Technique: Paired axial CT (left) and PSMA PET (right), 18F-PSMA tracer. acquired on GE Discovery 690. slice 106 of 263.
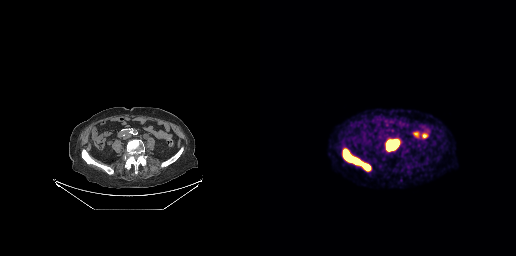
Findings: Coordinates are pixels of the whole 516×256 image, on the PET (right) panel. PSMA-avid tumor lesion bounding boxes (x0,y0,x1,y1): [343,149,370,170] [386,139,399,151].